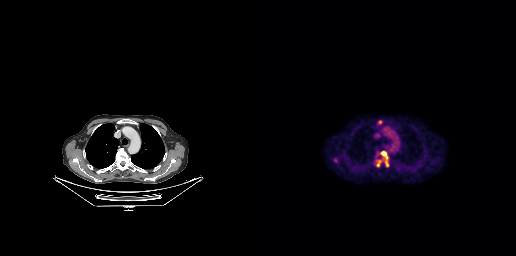
Findings: Coordinates are pixels of the whole 516×256 image, on the PET (right) panel. (showing 2 of 4 foci) PSMA-avid tumor lesion bounding boxes (x1, y1, x2, y2): x1=381 y1=152 x2=386 y2=155 / x1=378 y1=120 x2=382 y2=123.
Technique: Left: CT. Right: PSMA PET, same axial level, 18F tracer. acquired on GE Discovery 690. PET matrix 256×256, 2.7 mm in-plane voxel size.